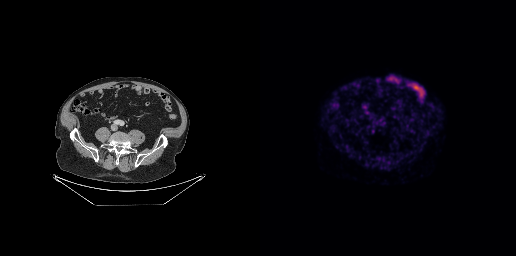
Two-panel axial: CT | PSMA PET, 18F-PSMA tracer. PET matrix 256×256, 2.7 mm in-plane voxel size. This slice has no annotated PSMA-avid lesion.